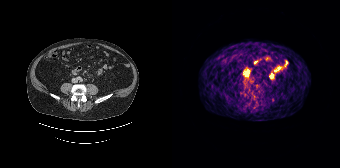
Two-panel axial: CT | PSMA PET, 68Ga-PSMA tracer. Acquired on Siemens Biograph 64-4R TruePoint. PET matrix 168×168, 4.1 mm in-plane voxel size. No tumor lesions annotated on this slice.